Technique: Left: CT. Right: PSMA PET, same axial level, 18F-PSMA tracer.
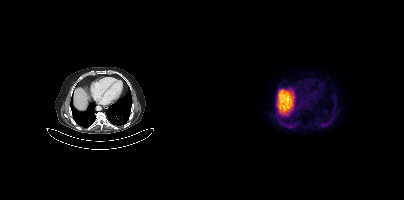
Findings: This slice has no annotated PSMA-avid lesion.